Technique: Paired axial CT (left) and PSMA PET (right), 18F-PSMA tracer. slice 95 of 409.
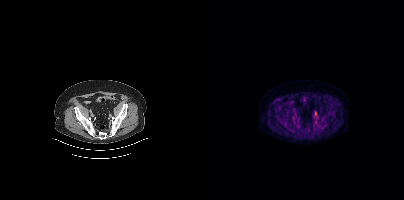
Findings: Coordinates are pixels of the whole 404×200 image, on the PET (right) panel. Small PSMA-avid focus (2 to 4 PET voxels across) near (center x, center y): (315, 113).